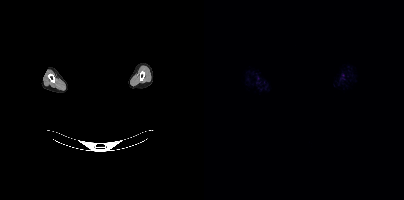
Head region blanked for anonymization (face removed). Two-panel axial: CT | PSMA PET, 18F-PSMA tracer. Slice position z = -237 mm. This slice has no annotated PSMA-avid lesion.